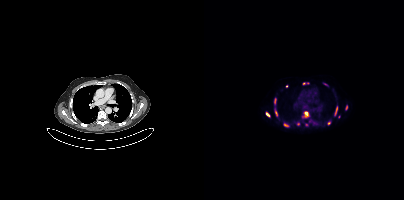
{"modality":"PSMA PET/CT","view":"axial","tracer":"18F","image_size":[404,200],"boxes_on":"pet_panel","coord_format":"x0,y0,x1,y1","partial":true,"lesion_bboxes":[[304,111,308,116],[334,106,337,115],[284,123,289,127],[274,98,276,103],[275,111,277,116],[266,112,269,116]],"small_foci_centers":[[306,124],[329,123],[304,83],[325,84],[346,107],[298,124],[286,86]]}